modality: PSMA PET/CT | tracer: 68Ga-PSMA | view: axial
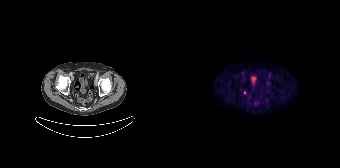
Coordinates are pixels of the whole 340×168 image, on the PET (right) panel. Small PSMA-avid focus (2 to 4 PET voxels across) near (center x, center y): (244, 92).